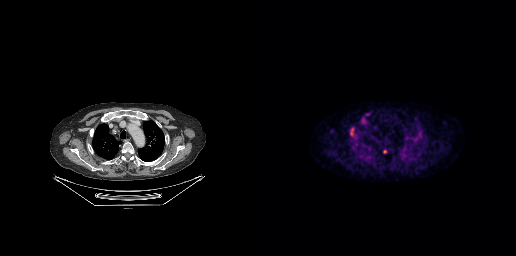
modality: PSMA PET/CT | tracer: 18F-PSMA | view: axial | PET matrix: 256×256
Coordinates are pixels of the whole 516×256 image, on the PET (right) panel. PSMA-avid tumor lesion bounding boxes (x1, y1, x2, y2): x1=350 y1=127 x2=354 y2=136; x1=362 y1=118 x2=365 y2=123; x1=383 y1=149 x2=386 y2=153. Small PSMA-avid focus (2 to 4 PET voxels across) near (center x, center y): (367, 114).